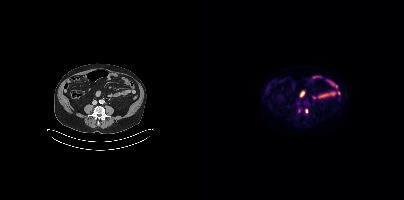
Coordinates are pixels of the whole 404×200 image, on the PET (right) panel. (showing 1 of 2 foci) Small PSMA-avid focus (2 to 4 PET voxels across) near (center x, center y): (306, 110). Two-panel axial: CT | PSMA PET, [18F]PSMA-1007 tracer. Acquired on Siemens Biograph mCT Flow 20. Slice position z = -1286 mm. PET matrix 200×200, 4.1 mm in-plane voxel size.